Technique: Left: CT. Right: PSMA PET, same axial level, 18F-PSMA tracer. slice 284 of 464.
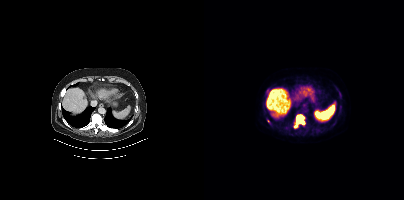
Findings: Coordinates are pixels of the whole 404×200 image, on the PET (right) panel. PSMA-avid tumor lesion bounding box (x1, y1, x2, y2): x1=294 y1=114 x2=305 y2=128. Small PSMA-avid foci (2 to 4 PET voxels across) near (center x, center y): (318, 130); (340, 95); (340, 109); (269, 122); (312, 129).